Technique: Two-panel axial: CT | PSMA PET, 18F-PSMA tracer. slice position z = -266 mm.
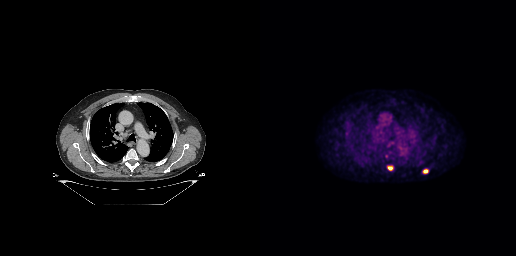
Findings: Coordinates are pixels of the whole 516×256 image, on the PET (right) panel. PSMA-avid tumor lesion bounding boxes (x0, y0)-(x1, y1): (387, 166)-(393, 170); (423, 169)-(428, 173).